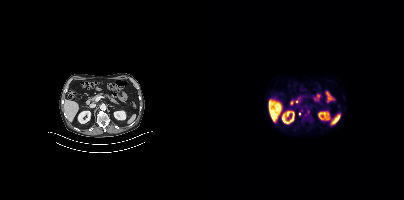
Coordinates are pixels of the whole 404×200 image, on the PET (right) panel. Small PSMA-avid focus (2 to 4 PET voxels across) near (center x, center y): (299, 113). Two-panel axial: CT | PSMA PET, 18F tracer. Slice position z = -1124 mm.